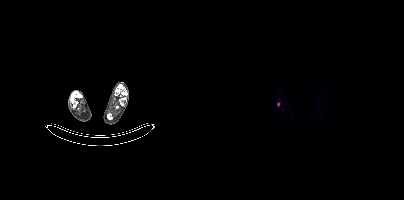
Coordinates are pixels of the whole 404×200 image, on the PET (right) panel. Small PSMA-avid focus (2 to 4 PET voxels across) near (center x, center y): (278, 104). Paired axial CT (left) and PSMA PET (right), [18F]PSMA-1007 tracer. Slice position z = -1911 mm. PET matrix 200×200, 4.1 mm in-plane voxel size.